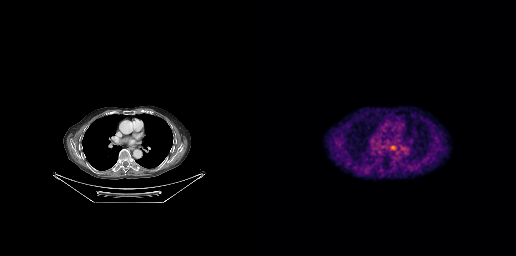
{"modality":"PSMA PET/CT","view":"axial","tracer":"18F-PSMA","image_size":[516,256],"boxes_on":"pet_panel","coord_format":"x0,y0,x1,y1","lesion_bboxes":[[391,145,395,149]]}